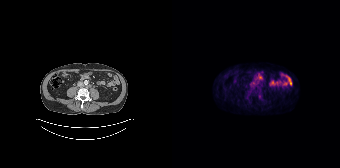
Left: CT. Right: PSMA PET, same axial level, [18F]PSMA-1007 tracer. PET matrix 168×168, 4.1 mm in-plane voxel size.
Coordinates are pixels of the whole 340×168 image, on the PET (right) panel. PSMA-avid tumor lesion bounding boxes:
| # | x0 | y0 | x1 | y1 |
|---|---|---|---|---|
| 1 | 258 | 93 | 260 | 97 |